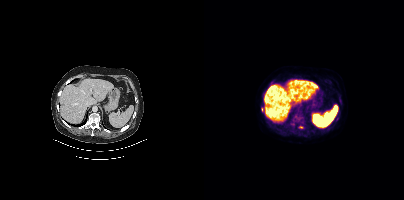
{"modality":"PSMA PET/CT","view":"axial","tracer":"18F","image_size":[404,200],"boxes_on":"pet_panel","coord_format":"x0,y0,x1,y1","partial":true,"lesion_bboxes":[]}